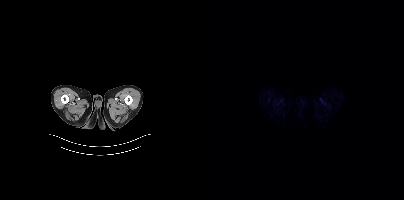
{"modality":"PSMA PET/CT","view":"axial","tracer":"[18F]PSMA-1007","image_size":[404,200],"boxes_on":"pet_panel","coord_format":"x0,y0,x1,y1","psma_avid_lesions":false}